Paired axial CT (left) and PSMA PET (right), 18F-PSMA tracer. PET matrix 200×200, 4.1 mm in-plane voxel size.
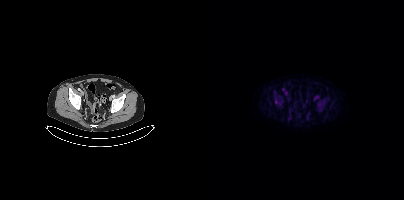
Coordinates are pixels of the whole 404×200 image, on the PET (right) panel. Small PSMA-avid focus (2 to 4 PET voxels across) near (center x, center y): (275, 101).